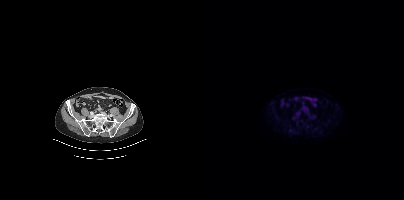
Two-panel axial: CT | PSMA PET, 18F tracer. PET matrix 200×200, 4.1 mm in-plane voxel size. Coordinates are pixels of the whole 404×200 image, on the PET (right) panel. Small PSMA-avid focus (2 to 4 PET voxels across) near (center x, center y): (290, 130).